Two-panel axial: CT | PSMA PET, 68Ga tracer. PET matrix 256×256, 2.7 mm in-plane voxel size.
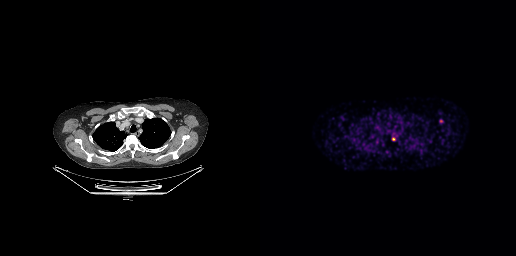
Coordinates are pixels of the whole 516×256 image, on the PET (right) panel. PSMA-avid tumor lesion bounding box (x0,y0,x1,y1): [439,119,443,122]. Small PSMA-avid focus (2 to 4 PET voxels across) near (center x, center y): (393, 138).